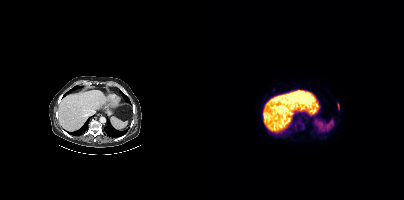
- Paired axial CT (left) and PSMA PET (right), 18F-PSMA tracer
- acquired on Siemens Biograph mCT Flow 20
Findings: Coordinates are pixels of the whole 404×200 image, on the PET (right) panel. (showing 1 of 3 foci) PSMA-avid tumor lesion bounding box (x1, y1, x2, y2): x1=337 y1=105 x2=339 y2=109.